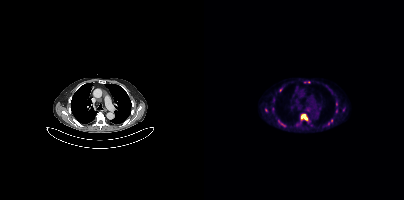
Findings: Coordinates are pixels of the whole 404×200 image, on the PET (right) panel. (showing 7 of 9 foci) PSMA-avid tumor lesion bounding box (x0, y0)-(x1, y1): (301, 114)-(307, 120). Small PSMA-avid foci (2 to 4 PET voxels across) near (center x, center y): (281, 89) | (331, 120) | (265, 110) | (328, 123) | (283, 125) | (336, 103).
- Two-panel axial: CT | PSMA PET, 18F tracer
- acquired on Siemens Biograph mCT Flow 20